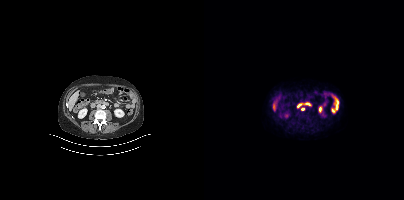
modality: PSMA PET/CT | tracer: 18F | view: axial
Coordinates are pixels of the whole 404×200 image, on the PET (right) panel. Small PSMA-avid focus (2 to 4 PET voxels across) near (center x, center y): (302, 108).